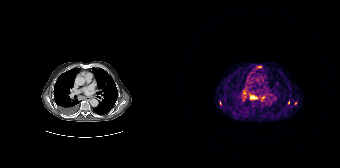
{"modality":"PSMA PET/CT","view":"axial","tracer":"68Ga-PSMA","image_size":[340,168],"boxes_on":"pet_panel","coord_format":"x0,y0,x1,y1","partial":true,"lesion_bboxes":[[250,95,257,99]],"small_foci_centers":[[288,102],[295,103],[263,97]]}